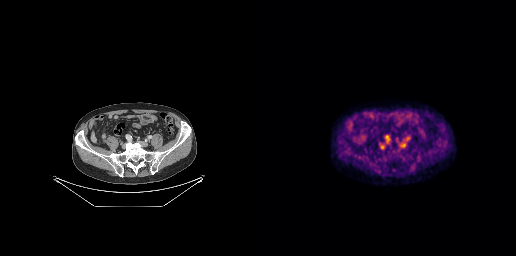
This slice has no annotated PSMA-avid lesion.